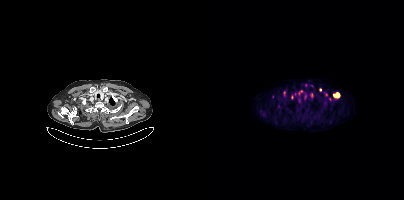
Coordinates are pixels of the whole 404×200 image, on the PET (right) panel. (showing 10 of 11 foci) PSMA-avid tumor lesion bounding boxes (x0, y0)-(x1, y1): (333, 92)-(340, 98) | (298, 98)-(300, 102) | (310, 93)-(313, 97). Small PSMA-avid foci (2 to 4 PET voxels across) near (center x, center y): (301, 91) | (292, 96) | (284, 92) | (278, 106) | (320, 89) | (326, 94) | (272, 96).